Paired axial CT (left) and PSMA PET (right), 18F tracer. PET matrix 200×200, 4.1 mm in-plane voxel size. Privacy masking over the head, with the pixels inside a rectangle set to black.
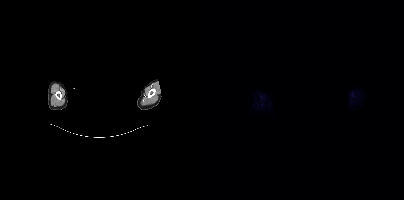
Negative for PSMA-avid disease on this slice.